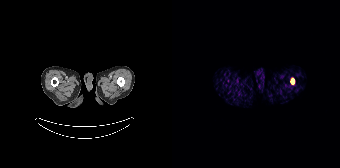
Coordinates are pixels of the whole 340×168 image, on the PET (right) panel. PSMA-avid tumor lesion bounding boxes:
| # | x0 | y0 | x1 | y1 |
|---|---|---|---|---|
| 1 | 291 | 78 | 294 | 83 |
Left: CT. Right: PSMA PET, same axial level, 68Ga tracer. Slice position z = -1034 mm. PET matrix 168×168, 4.1 mm in-plane voxel size.